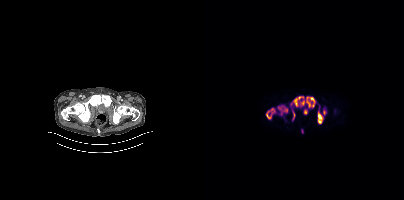
Findings: Coordinates are pixels of the whole 404×200 image, on the PET (right) panel. (showing 8 of 10 foci) PSMA-avid tumor lesion bounding boxes (x1, y1, x2, y2): x1=266 y1=108 x2=275 y2=119 / x1=278 y1=105 x2=288 y2=114 / x1=318 y1=112 x2=322 y2=123 / x1=293 y1=96 x2=303 y2=106 / x1=306 y1=97 x2=314 y2=107 / x1=300 y1=101 x2=304 y2=105 / x1=293 y1=112 x2=294 y2=119. Small PSMA-avid focus (2 to 4 PET voxels across) near (center x, center y): (324, 112).
- Two-panel axial: CT | PSMA PET, 18F-PSMA tracer
- slice position z = -832 mm